modality: PSMA PET/CT | tracer: 18F | view: axial
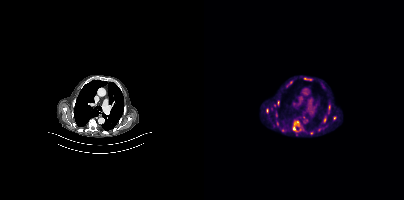
Coordinates are pixels of the whole 404×200 image, on the PET (right) panel. (showing 11 of 12 foci) PSMA-avid tumor lesion bounding boxes (x1, y1, x2, y2): x1=286 y1=82 x2=291 y2=87; x1=266 y1=108 x2=268 y2=113; x1=277 y1=100 x2=279 y2=105; x1=293 y1=126 x2=295 y2=130; x1=324 y1=118 x2=326 y2=122. Small PSMA-avid foci (2 to 4 PET voxels across) near (center x, center y): (276, 114); (274, 105); (334, 118); (271, 108); (297, 121); (294, 123).